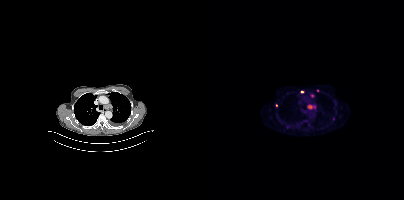
Coordinates are pixels of the whole 404×200 image, on the PET (right) panel. PSMA-avid tumor lesion bounding box (x0,y0,x1,y1): [307,104,315,109]. Small PSMA-avid foci (2 to 4 PET voxels across) near (center x, center y): (312, 95) (302, 91) (276, 105) (317, 90). Left: CT. Right: PSMA PET, same axial level, 18F tracer. Slice position z = 430 mm.